Technique: Two-panel axial: CT | PSMA PET, 68Ga tracer. acquired on Siemens Biograph 64-4R TruePoint.
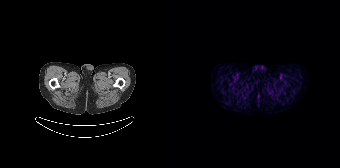
Findings: No tumor lesions annotated on this slice.